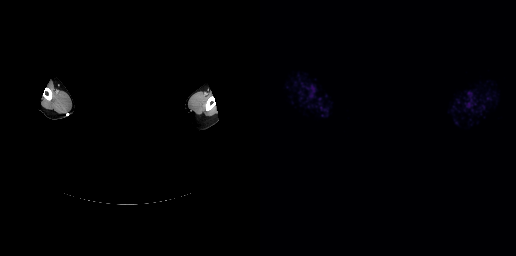
No PSMA-avid tumor lesions on this slice. Two-panel axial: CT | PSMA PET, 18F tracer. PET matrix 256×256, 2.7 mm in-plane voxel size. Face de-identified by blanking a block of the head.